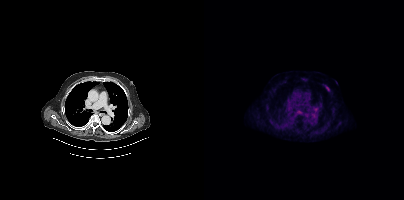
Technique: Paired axial CT (left) and PSMA PET (right), 18F-PSMA tracer. slice 309 of 425. PET matrix 200×200, 4.1 mm in-plane voxel size.
Findings: Coordinates are pixels of the whole 404×200 image, on the PET (right) panel. PSMA-avid tumor lesion bounding box (x0,y0,x1,y1): [326,86,329,90].